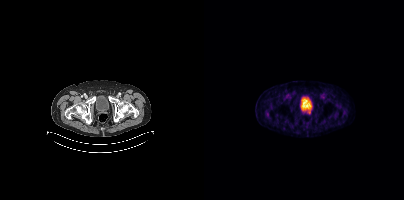
{"image_size":[404,200],"boxes_on":"pet_panel","coord_format":"x0,y0,x1,y1","lesion_bboxes":[],"small_foci_centers":[[309,112]],"modality":"PSMA PET/CT","view":"axial","tracer":"68Ga"}